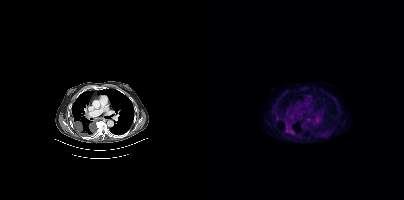
{"modality":"PSMA PET/CT","view":"axial","tracer":"18F","image_size":[404,200],"boxes_on":"pet_panel","coord_format":"x0,y0,x1,y1","lesion_bboxes":[[285,125,293,134],[276,115,279,119]]}